Left: CT. Right: PSMA PET, same axial level, 18F-PSMA tracer. Acquired on Siemens Biograph mCT Flow 20. PET matrix 200×200, 4.1 mm in-plane voxel size.
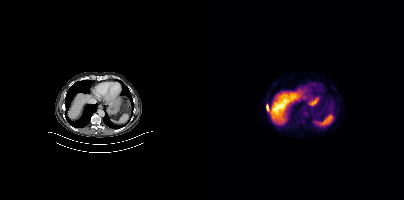
Coordinates are pixels of the whole 404×200 image, on the PET (right) panel. PSMA-avid tumor lesion bounding box (x0,y0,x1,y1): [266,105,268,110].